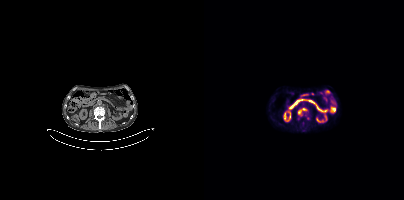
Coordinates are pixels of the whole 404×200 image, on the PET (right) panel. PSMA-avid tumor lesion bounding box (x1, y1, x2, y2): x1=298 y1=108 x2=306 y2=114. Small PSMA-avid focus (2 to 4 PET voxels across) near (center x, center y): (298, 118).